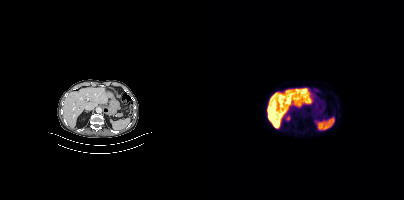
No tumor lesions annotated on this slice. Left: CT. Right: PSMA PET, same axial level, 18F tracer.